Two-panel axial: CT | PSMA PET, 18F tracer.
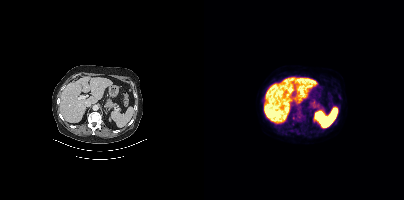
No PSMA-avid tumor lesions on this slice.